Paired axial CT (left) and PSMA PET (right), 18F-PSMA tracer. Acquired on Siemens Biograph mCT Flow 20. Slice position z = 140 mm.
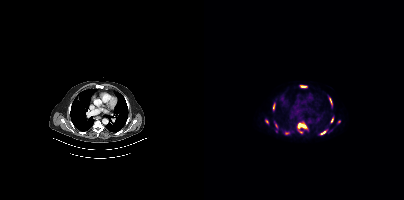
Coordinates are pixels of the whole 404×200 image, on the PET (right) panel. (showing 6 of 9 foci) PSMA-avid tumor lesion bounding boxes (x0, y0)-(x1, y1): (298, 123)-(306, 128); (320, 130)-(326, 134); (330, 98)-(331, 103). Small PSMA-avid foci (2 to 4 PET voxels across) near (center x, center y): (273, 106); (332, 120); (266, 121).